- Two-panel axial: CT | PSMA PET, 18F tracer
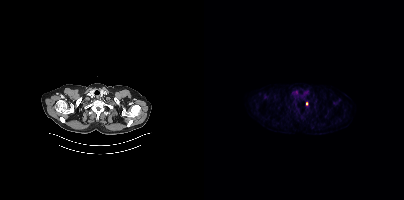
Findings: Coordinates are pixels of the whole 404×200 image, on the PET (right) panel. Small PSMA-avid focus (2 to 4 PET voxels across) near (center x, center y): (306, 103).